Paired axial CT (left) and PSMA PET (right), 18F-PSMA tracer. An anonymization step blacked out a rectangle over the head in this scan.
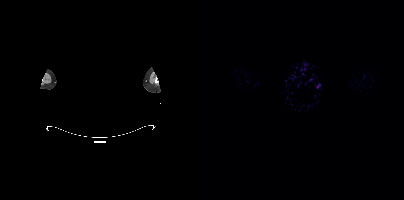
No tumor lesions annotated on this slice.